modality: PSMA PET/CT | tracer: 18F | view: axial
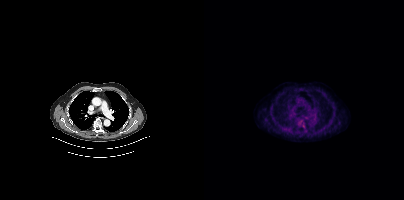
Coordinates are pixels of the whole 404×200 image, on the PET (right) panel. (showing 1 of 2 foci) Small PSMA-avid focus (2 to 4 PET voxels across) near (center x, center y): (303, 125).